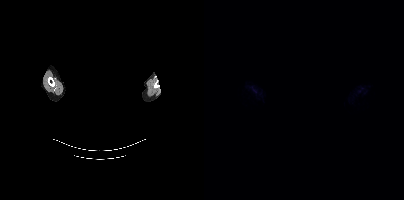
Paired axial CT (left) and PSMA PET (right), 18F-PSMA tracer. Acquired on Siemens Biograph mCT Flow 20. Slice position z = -324 mm. Face de-identified by blanking a block of the head. This slice has no annotated PSMA-avid lesion.